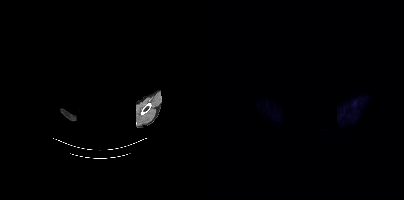
{"image_size":[404,200],"boxes_on":"pet_panel","coord_format":"x0,y0,x1,y1","psma_avid_lesions":false,"modality":"PSMA PET/CT","view":"axial","tracer":"[18F]PSMA-1007","deidentification":"head region blanked (face removed)"}